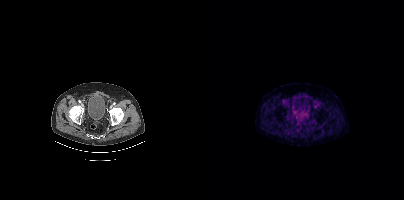
- Left: CT. Right: PSMA PET, same axial level, 18F tracer
- acquired on Siemens Biograph mCT Flow 20
Findings: This slice has no annotated PSMA-avid lesion.